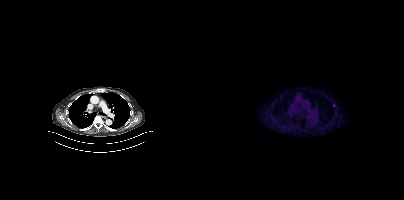
Paired axial CT (left) and PSMA PET (right), [18F]PSMA-1007 tracer. PET matrix 200×200, 4.1 mm in-plane voxel size. Coordinates are pixels of the whole 404×200 image, on the PET (right) panel. Small PSMA-avid focus (2 to 4 PET voxels across) near (center x, center y): (333, 105).